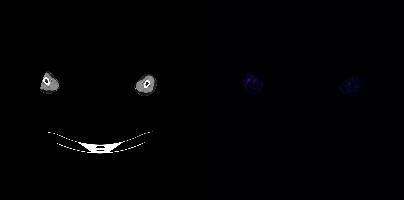
- the head region is masked for de-identification
- Left: CT. Right: PSMA PET, same axial level, [18F]PSMA-1007 tracer
- PET matrix 200×200, 4.1 mm in-plane voxel size
Findings: This slice has no annotated PSMA-avid lesion.